Left: CT. Right: PSMA PET, same axial level, 18F-PSMA tracer. Slice 105 of 409. PET matrix 200×200, 4.1 mm in-plane voxel size.
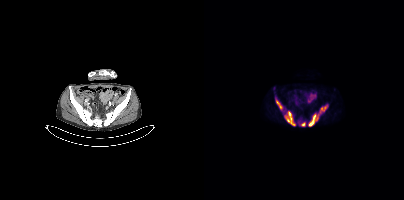
Coordinates are pixels of the whole 404×200 image, on the PET (right) panel. PSMA-avid tumor lesion bounding boxes:
| # | x0 | y0 | x1 | y1 |
|---|---|---|---|---|
| 1 | 308 | 105 | 327 | 126 |
| 2 | 284 | 110 | 295 | 126 |
| 3 | 275 | 97 | 285 | 111 |
| 4 | 300 | 122 | 305 | 126 |